Technique: Paired axial CT (left) and PSMA PET (right), 18F tracer. acquired on Siemens Biograph mCT Flow 20. slice 217 of 464.
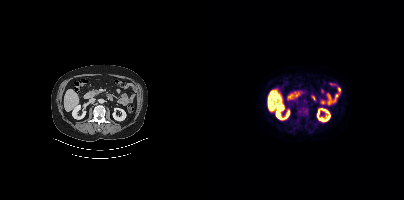
Findings: Coordinates are pixels of the whole 404×200 image, on the PET (right) panel. PSMA-avid tumor lesion bounding box (x1, y1, x2, y2): x1=296 y1=106 x2=308 y2=118. Small PSMA-avid focus (2 to 4 PET voxels across) near (center x, center y): (297, 120).